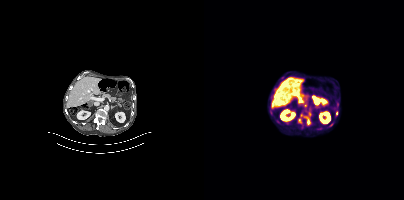
{"image_size":[404,200],"boxes_on":"pet_panel","coord_format":"x0,y0,x1,y1","partial":true,"lesion_bboxes":[[304,116,310,122]],"small_foci_centers":[[301,123],[336,113],[309,114],[331,125]],"modality":"PSMA PET/CT","view":"axial","tracer":"[18F]PSMA-1007"}